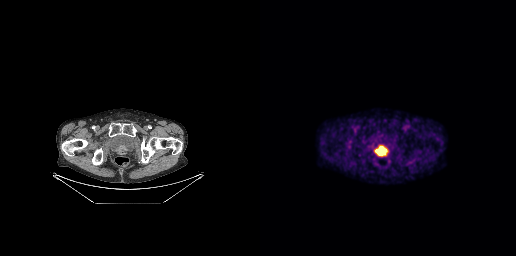
{"modality":"PSMA PET/CT","view":"axial","tracer":"[18F]PSMA-1007","image_size":[516,256],"boxes_on":"pet_panel","coord_format":"x0,y0,x1,y1","lesion_bboxes":[[375,146,387,156]]}